Two-panel axial: CT | PSMA PET, 18F-PSMA tracer. PET matrix 200×200, 4.1 mm in-plane voxel size.
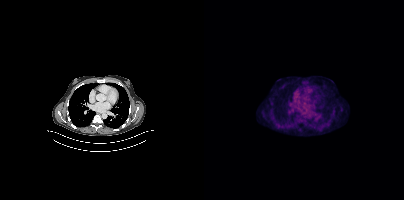
This slice has no annotated PSMA-avid lesion.